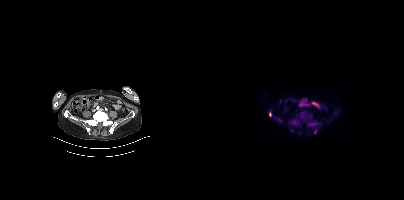
Technique: Left: CT. Right: PSMA PET, same axial level, [18F]PSMA-1007 tracer.
Findings: Coordinates are pixels of the whole 404×200 image, on the PET (right) panel. PSMA-avid tumor lesion bounding boxes (x0,y0,x1,y1): [290,120,298,125] [308,122,317,125] [314,129,317,133] [269,112,271,116]. Small PSMA-avid focus (2 to 4 PET voxels across) near (center x, center y): (278, 119).